Left: CT. Right: PSMA PET, same axial level, [18F]PSMA-1007 tracer. Acquired on Siemens Biograph mCT Flow 20. Slice 314 of 421.
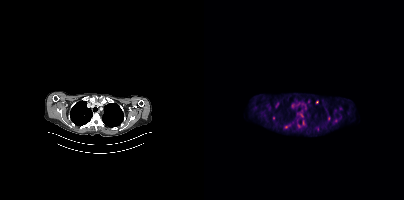
Coordinates are pixels of the whole 404×200 image, on the PET (right) panel. PSMA-avid tumor lesion bounding boxes (partial; 3 more foci not listed):
| # | x0 | y0 | x1 | y1 |
|---|---|---|---|---|
| 1 | 284 | 125 | 288 | 128 |
Small PSMA-avid foci (2 to 4 PET voxels across) near (center x, center y): (317, 102); (328, 118); (301, 115); (273, 117); (298, 125).